Technique: Paired axial CT (left) and PSMA PET (right), 68Ga-PSMA tracer. slice 73 of 393. PET matrix 200×200, 4.1 mm in-plane voxel size.
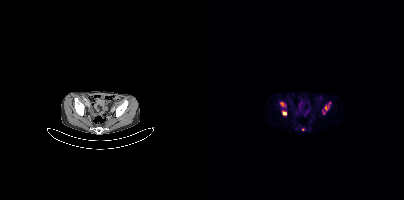
Findings: Coordinates are pixels of the whole 404×200 image, on the PET (right) panel. (showing 5 of 6 foci) PSMA-avid tumor lesion bounding boxes (x1, y1, x2, y2): x1=324 y1=102 x2=330 y2=110 | x1=280 y1=102 x2=285 y2=106. Small PSMA-avid foci (2 to 4 PET voxels across) near (center x, center y): (284, 113) | (302, 129) | (323, 112).